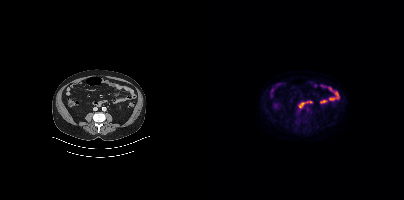
Left: CT. Right: PSMA PET, same axial level, 18F tracer. PET matrix 200×200, 4.1 mm in-plane voxel size. No PSMA-avid tumor lesions on this slice.